Two-panel axial: CT | PSMA PET, 68Ga tracer. Slice position z = -1024 mm.
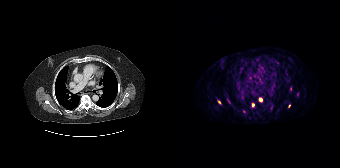
Coordinates are pixels of the whole 340×168 image, on the PET (right) panel. Small PSMA-avid foci (2 to 4 PET voxels across) near (center x, center y): (260, 99) | (253, 105) | (228, 100) | (219, 102) | (289, 106).